Two-panel axial: CT | PSMA PET, [18F]PSMA-1007 tracer. PET matrix 200×200, 4.1 mm in-plane voxel size.
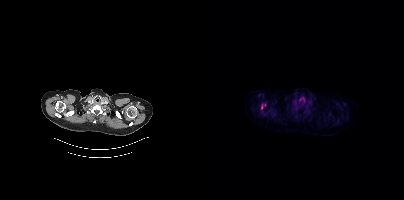
Coordinates are pixels of the whole 404×200 image, on the PET (right) panel. (showing 1 of 2 foci) Small PSMA-avid focus (2 to 4 PET voxels across) near (center x, center y): (261, 106).